Two-panel axial: CT | PSMA PET, [18F]PSMA-1007 tracer. PET matrix 200×200, 4.1 mm in-plane voxel size.
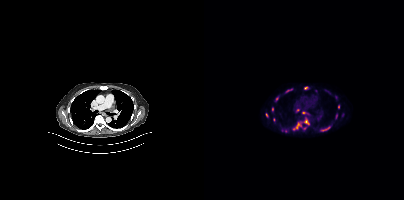
Coordinates are pixels of the whole 404×200 image, on the PET (right) panel. (showing 15 of 18 foci) PSMA-avid tumor lesion bounding boxes (x0,y0,x1,y1): [320,126,330,131], [293,123,300,129], [304,119,309,124], [286,89,292,92], [336,114,337,118]. Small PSMA-avid foci (2 to 4 PET voxels across) near (center x, center y): (297, 110), (277, 98), (316, 91), (338, 106), (272, 108), (267, 114), (304, 128), (306, 88), (303, 112), (273, 119).